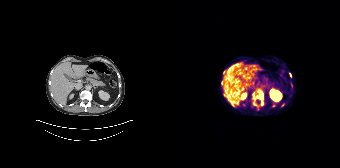
Technique: Two-panel axial: CT | PSMA PET, 68Ga tracer. slice 105 of 195. PET matrix 168×168, 4.1 mm in-plane voxel size.
Findings: Coordinates are pixels of the whole 340×168 image, on the PET (right) panel. (showing 3 of 6 foci) PSMA-avid tumor lesion bounding boxes (x1, y1, x2, y2): x1=253 y1=90 x2=263 y2=104; x1=221 y1=81 x2=223 y2=85. Small PSMA-avid focus (2 to 4 PET voxels across) near (center x, center y): (290, 74).